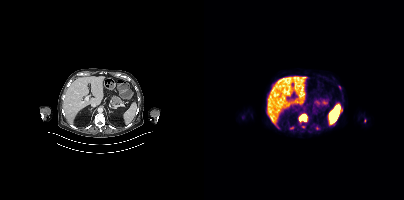
{"image_size":[404,200],"boxes_on":"pet_panel","coord_format":"x0,y0,x1,y1","partial":true,"lesion_bboxes":[[299,114,306,121],[338,102,341,106]],"small_foci_centers":[[317,127],[291,128],[303,126],[364,120]],"modality":"PSMA PET/CT","view":"axial","tracer":"18F-PSMA"}